Left: CT. Right: PSMA PET, same axial level, 18F tracer. Acquired on Siemens Biograph mCT Flow 20. Slice position z = -1506 mm. PET matrix 200×200, 4.1 mm in-plane voxel size.
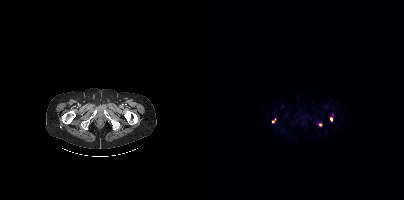
Coordinates are pixels of the whole 404×200 image, on the PET (right) panel. PSMA-avid tumor lesion bounding box (x1, y1, x2, y2): x1=330 y1=117 x2=332 y2=121. Small PSMA-avid foci (2 to 4 PET voxels across) near (center x, center y): (320, 124); (273, 120).